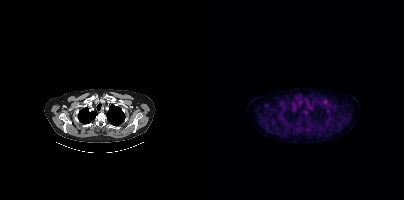
No tumor lesions annotated on this slice. Left: CT. Right: PSMA PET, same axial level, [18F]PSMA-1007 tracer. PET matrix 200×200, 4.1 mm in-plane voxel size.